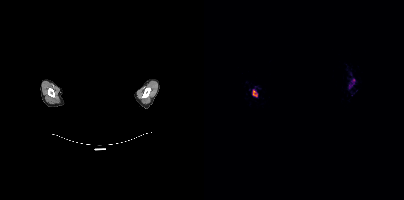
The head region is masked for de-identification.
Coordinates are pixels of the whole 404×200 image, on the PET (right) panel. PSMA-avid tumor lesion bounding box (x1, y1, x2, y2): x1=252 y1=89 x2=257 y2=96. Small PSMA-avid focus (2 to 4 PET voxels across) near (center x, center y): (350, 86).